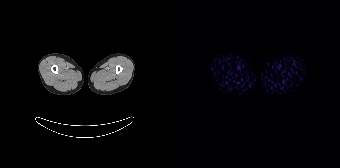
modality: PSMA PET/CT | tracer: 68Ga-PSMA | view: axial
This slice has no annotated PSMA-avid lesion.